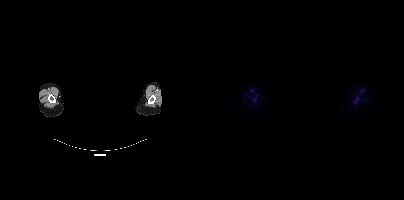
Technique: Two-panel axial: CT | PSMA PET, [18F]PSMA-1007 tracer. slice position z = -657 mm. PET matrix 200×200, 4.1 mm in-plane voxel size.
Note: An anonymization step blacked out a rectangle over the head in this scan.
Findings: Coordinates are pixels of the whole 404×200 image, on the PET (right) panel. (showing 1 of 2 foci) PSMA-avid tumor lesion bounding box (x0, y0)-(x1, y1): (253, 98)-(256, 102).